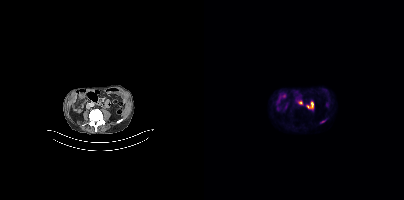
Coordinates are pixels of the whole 404×200 image, on the PET (right) panel. PSMA-avid tumor lesion bounding box (x0, y0)-(x1, y1): (320, 120)-(325, 123).